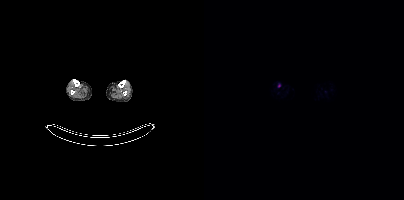
Coordinates are pixels of the whole 404×200 image, on the PET (right) panel. Small PSMA-avid focus (2 to 4 PET voxels across) near (center x, center y): (279, 85).